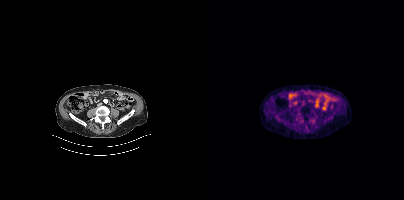
Left: CT. Right: PSMA PET, same axial level, 18F tracer. This slice has no annotated PSMA-avid lesion.